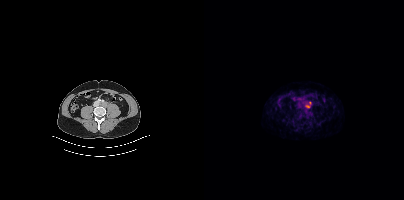
Paired axial CT (left) and PSMA PET (right), 18F-PSMA tracer. Acquired on Siemens Biograph mCT Flow 20. PET matrix 200×200, 4.1 mm in-plane voxel size. Coordinates are pixels of the whole 404×200 image, on the PET (right) panel. Small PSMA-avid foci (2 to 4 PET voxels across) near (center x, center y): (307, 106); (309, 103).